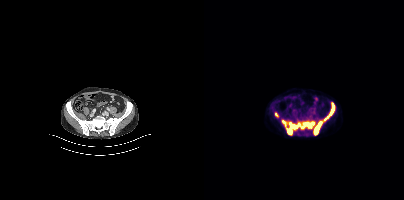
modality: PSMA PET/CT | tracer: 18F | view: axial
Coordinates are pixels of the whole 404×200 image, on the PET (right) panel. PSMA-avid tumor lesion bounding box (x0, y0)-(x1, y1): (282, 103)-(334, 135). Small PSMA-avid focus (2 to 4 PET voxels across) near (center x, center y): (276, 114).